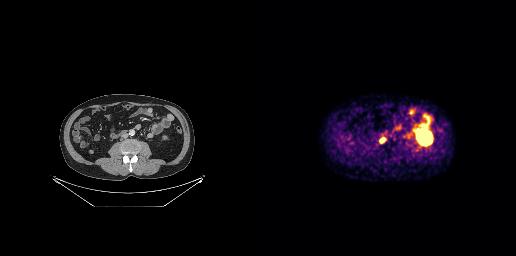
- Two-panel axial: CT | PSMA PET, 68Ga tracer
- acquired on GE Discovery 690
Findings: Coordinates are pixels of the whole 516×256 image, on the PET (right) panel. PSMA-avid tumor lesion bounding box (x1, y1, x2, y2): x1=379 y1=137 x2=385 y2=143.